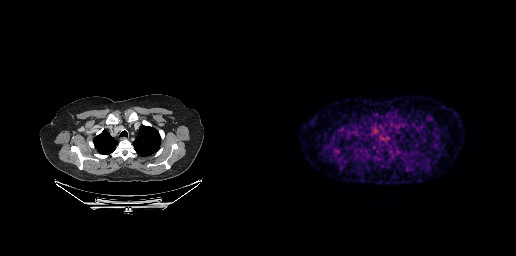
{"modality":"PSMA PET/CT","view":"axial","tracer":"18F-PSMA","image_size":[516,256],"boxes_on":"pet_panel","coord_format":"x0,y0,x1,y1","psma_avid_lesions":false}